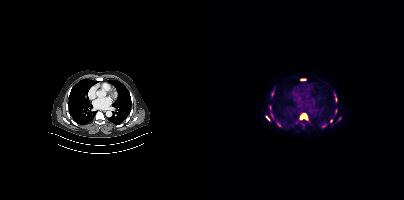
Coordinates are pixels of the whole 404×200 image, on the PET (right) panel. (showing 9 of 10 foci) PSMA-avid tumor lesion bounding boxes (x0, y0)-(x1, y1): (300, 113)-(307, 119) / (271, 92)-(273, 96) / (301, 79)-(305, 80) / (271, 114)-(273, 118) / (266, 116)-(269, 120). Small PSMA-avid foci (2 to 4 PET voxels across) near (center x, center y): (278, 124) / (270, 107) / (335, 100) / (331, 121).